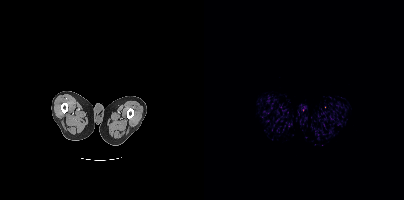
Findings: No PSMA-avid tumor lesions on this slice.
- Left: CT. Right: PSMA PET, same axial level, 18F tracer